Left: CT. Right: PSMA PET, same axial level, 18F-PSMA tracer. Acquired on Siemens Biograph mCT Flow 20. Slice position z = -1078 mm. PET matrix 200×200, 4.1 mm in-plane voxel size.
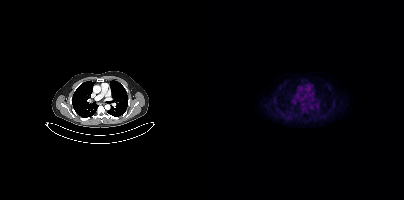
Negative for PSMA-avid disease on this slice.